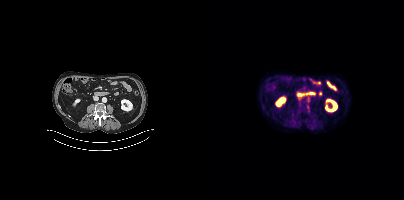
{"modality":"PSMA PET/CT","view":"axial","tracer":"18F-PSMA","image_size":[404,200],"boxes_on":"pet_panel","coord_format":"x0,y0,x1,y1","partial":true,"lesion_bboxes":[]}